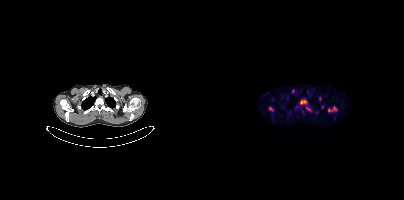
modality: PSMA PET/CT | tracer: 18F | view: axial | PET matrix: 200×200
Coordinates are pixels of the whole 404×200 image, on the PET (right) panel. (showing 7 of 8 foci) PSMA-avid tumor lesion bounding boxes (x0,y0,x1,y1): [328,106,337,112] [300,99,307,105] [269,106,273,111] [306,106,311,111]. Small PSMA-avid foci (2 to 4 PET voxels across) near (center x, center y): (320, 98) (293, 91) (322, 107).